Two-panel axial: CT | PSMA PET, 68Ga tracer. PET matrix 168×168, 4.1 mm in-plane voxel size.
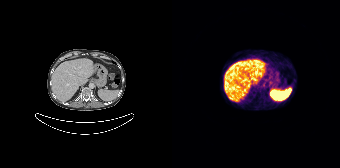
No tumor lesions annotated on this slice.